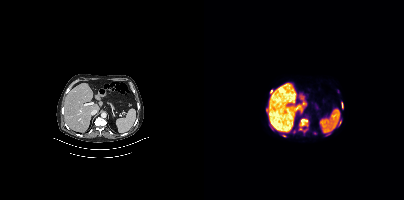
{"modality":"PSMA PET/CT","view":"axial","tracer":"[18F]PSMA-1007","image_size":[404,200],"boxes_on":"pet_panel","coord_format":"x0,y0,x1,y1","partial":true,"lesion_bboxes":[[301,119,307,124]],"small_foci_centers":[[271,91]]}